Left: CT. Right: PSMA PET, same axial level, 18F tracer. Acquired on Siemens Biograph mCT Flow 20. PET matrix 200×200, 4.1 mm in-plane voxel size.
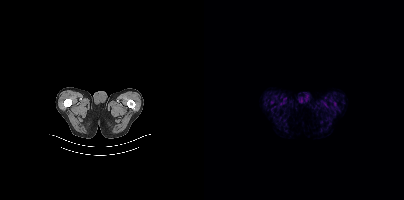
Negative for PSMA-avid disease on this slice.